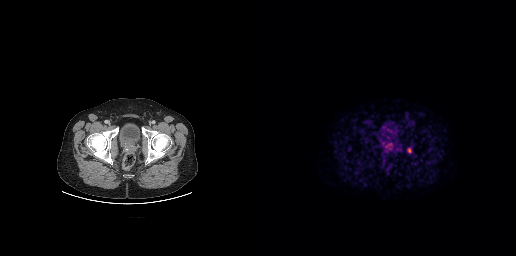
{"modality":"PSMA PET/CT","view":"axial","tracer":"[18F]PSMA-1007","image_size":[516,256],"boxes_on":"pet_panel","coord_format":"x0,y0,x1,y1","partial":true,"lesion_bboxes":[[408,148,411,152]]}